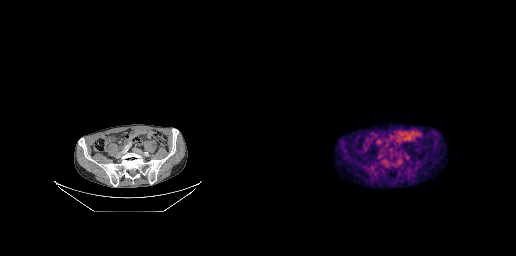
Paired axial CT (left) and PSMA PET (right), 18F tracer. Slice 102 of 263. PET matrix 256×256, 2.7 mm in-plane voxel size. Coordinates are pixels of the whole 516×256 image, on the PET (right) panel. Small PSMA-avid focus (2 to 4 PET voxels across) near (center x, center y): (407, 157).